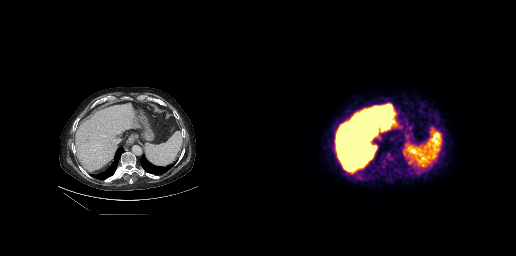
Technique: Paired axial CT (left) and PSMA PET (right), 18F tracer. acquired on GE Discovery 690. PET matrix 256×256, 2.7 mm in-plane voxel size.
Findings: Coordinates are pixels of the whole 516×256 image, on the PET (right) panel. PSMA-avid tumor lesion bounding boxes (x0, y0)-(x1, y1): (382, 152)-(395, 165) | (335, 119)-(340, 123).